Two-panel axial: CT | PSMA PET, 18F-PSMA tracer. Slice position z = -972 mm. PET matrix 200×200, 4.1 mm in-plane voxel size.
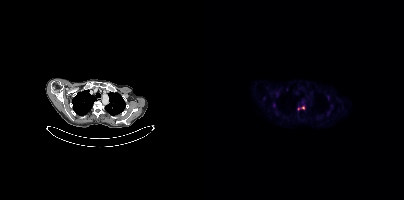
Coordinates are pixels of the whole 404×200 image, on the PET (right) panel. PSMA-avid tumor lesion bounding boxes (partial; 1 more focus not listed):
| # | x0 | y0 | x1 | y1 |
|---|---|---|---|---|
| 1 | 297 | 106 | 304 | 110 |
| 2 | 327 | 95 | 329 | 99 |
Small PSMA-avid foci (2 to 4 PET voxels across) near (center x, center y): (274, 105); (277, 94).